Technique: Left: CT. Right: PSMA PET, same axial level, 68Ga-PSMA tracer.
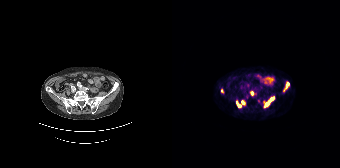
Findings: Coordinates are pixels of the whole 340×168 image, on the PET (right) panel. (showing 5 of 6 foci) PSMA-avid tumor lesion bounding boxes (x0, y0)-(x1, y1): (236, 100)-(245, 107) | (264, 97)-(274, 107) | (286, 82)-(289, 88) | (251, 91)-(253, 95). Small PSMA-avid focus (2 to 4 PET voxels across) near (center x, center y): (222, 90).